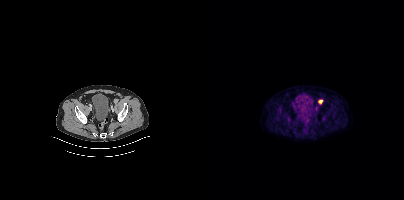
Coordinates are pixels of the whole 404×200 image, on the PET (right) panel. PSMA-avid tumor lesion bounding box (x0,y0,x1,y1): [318,99,323,104].